Two-panel axial: CT | PSMA PET, [18F]PSMA-1007 tracer. Acquired on Siemens Biograph mCT Flow 20. Slice position z = -1271 mm.
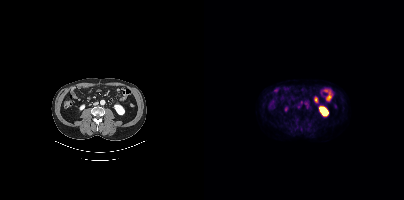
Coordinates are pixels of the whole 404×200 image, on the PET (right) panel. Small PSMA-avid focus (2 to 4 PET voxels across) near (center x, center y): (301, 101).